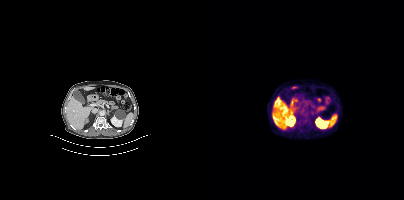
Findings: This slice has no annotated PSMA-avid lesion.
Technique: Two-panel axial: CT | PSMA PET, 18F tracer. slice 201 of 387. PET matrix 200×200, 4.1 mm in-plane voxel size.